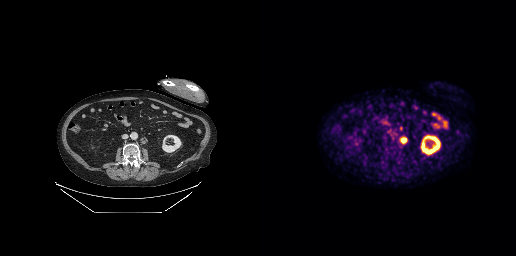
Coordinates are pixels of the whole 516×256 image, on the PET (right) panel. (showing 1 of 2 foci) PSMA-avid tumor lesion bounding box (x0, y0)-(x1, y1): (400, 137)-(407, 143).